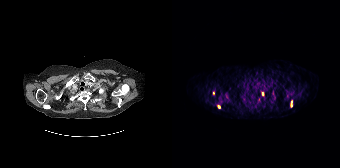
Two-panel axial: CT | PSMA PET, 68Ga tracer. Acquired on Siemens Biograph 64-4R TruePoint. PET matrix 168×168, 4.1 mm in-plane voxel size. Coordinates are pixels of the whole 340×168 image, on the PET (right) panel. (showing 4 of 5 foci) PSMA-avid tumor lesion bounding box (x1, y1, x2, y2): x1=290 y1=100 x2=292 y2=107. Small PSMA-avid foci (2 to 4 PET voxels across) near (center x, center y): (218, 106) | (262, 93) | (213, 93).